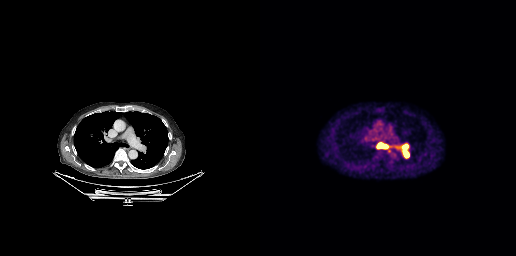
- Two-panel axial: CT | PSMA PET, 18F tracer
- slice 194 of 263
Findings: Coordinates are pixels of the whole 516×256 image, on the PET (right) panel. (showing 2 of 3 foci) PSMA-avid tumor lesion bounding boxes (x0, y0)-(x1, y1): (396, 143)-(409, 158) | (376, 142)-(388, 149).